Two-panel axial: CT | PSMA PET, 18F-PSMA tracer. Slice 288 of 427. PET matrix 200×200, 4.1 mm in-plane voxel size.
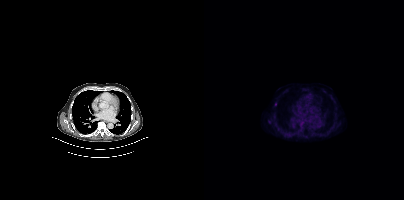
Coordinates are pixels of the whole 404×200 image, on the PET (right) panel. Small PSMA-avid focus (2 to 4 PET voxels across) near (center x, center y): (275, 103).